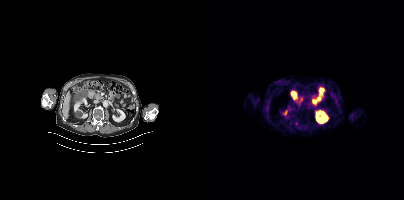
- Left: CT. Right: PSMA PET, same axial level, 18F tracer
- slice position z = -732 mm
Findings: This slice has no annotated PSMA-avid lesion.